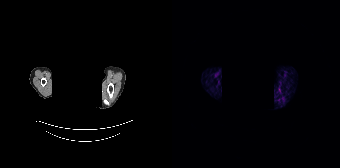
This slice has no annotated PSMA-avid lesion.
modality: PSMA PET/CT | tracer: [68Ga]Ga-PSMA-11 | view: axial | PET matrix: 168×168 | deidentification: head region blacked out before release